modality: PSMA PET/CT | tracer: [18F]PSMA-1007 | view: axial | PET matrix: 200×200 | redaction: rectangular block over head set to black
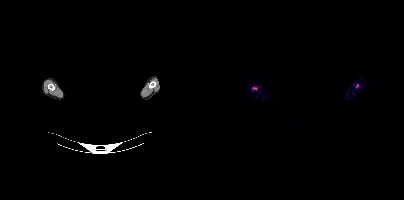
Coordinates are pixels of the whole 404×200 image, on the PET (right) panel. PSMA-avid tumor lesion bounding boxes (x1, y1, x2, y2): x1=252 y1=86 x2=257 y2=90 / x1=355 y1=84 x2=360 y2=88.